Left: CT. Right: PSMA PET, same axial level, [18F]PSMA-1007 tracer. Slice position z = -1113 mm. PET matrix 200×200, 4.1 mm in-plane voxel size.
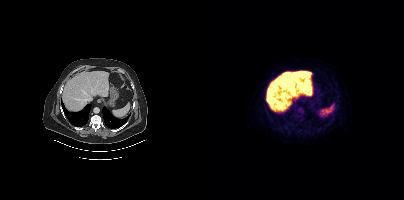
No tumor lesions annotated on this slice.